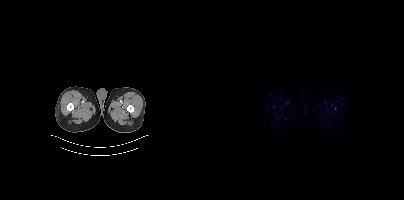
Findings: This slice has no annotated PSMA-avid lesion.
- Paired axial CT (left) and PSMA PET (right), [18F]PSMA-1007 tracer
- acquired on Siemens Biograph mCT Flow 20
- slice 16 of 444
- PET matrix 200×200, 4.1 mm in-plane voxel size